Technique: Left: CT. Right: PSMA PET, same axial level, 18F-PSMA tracer.
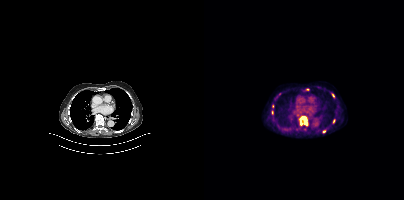
Findings: Coordinates are pixels of the whole 404×200 image, on the PET (right) panel. PSMA-avid tumor lesion bounding box (x1, y1, x2, y2): x1=299 y1=116 x2=308 y2=125. Small PSMA-avid foci (2 to 4 PET voxels across) near (center x, center y): (333, 95) / (272, 112) / (333, 121) / (324, 131) / (272, 106).